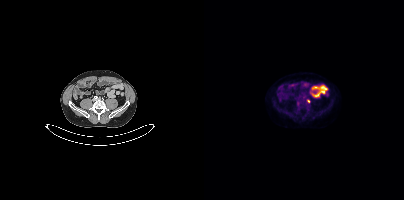
Coordinates are pixels of the whole 404×200 image, on the PET (right) panel. Small PSMA-avid focus (2 to 4 PET voxels across) near (center x, center y): (308, 101).